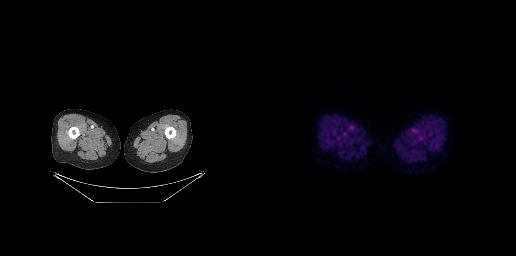
{"modality":"PSMA PET/CT","view":"axial","tracer":"18F","image_size":[516,256],"boxes_on":"pet_panel","coord_format":"x0,y0,x1,y1","psma_avid_lesions":false}